- Left: CT. Right: PSMA PET, same axial level, [18F]PSMA-1007 tracer
- acquired on Siemens Biograph mCT Flow 20
- slice position z = 472 mm
- privacy masking over the head, with the pixels inside a rectangle set to black
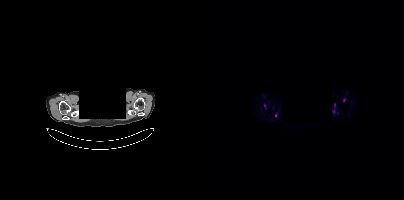
Findings: Coordinates are pixels of the whole 404×200 image, on the PET (right) panel. (showing 2 of 3 foci) PSMA-avid tumor lesion bounding box (x0,y0,x1,y1): [264,104,265,108]. Small PSMA-avid focus (2 to 4 PET voxels across) near (center x, center y): (275, 115).